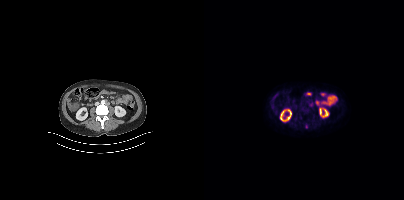
Coordinates are pixels of the whole 404×200 image, on the PET (right) panel. PSMA-avid tumor lesion bounding boxes:
| # | x0 | y0 | x1 | y1 |
|---|---|---|---|---|
| 1 | 305 | 124 | 307 | 128 |
Paired axial CT (left) and PSMA PET (right), 18F-PSMA tracer. PET matrix 200×200, 4.1 mm in-plane voxel size.